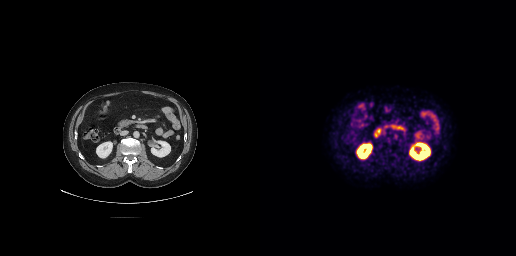
{"modality":"PSMA PET/CT","view":"axial","tracer":"18F","image_size":[516,256],"boxes_on":"pet_panel","coord_format":"x0,y0,x1,y1","psma_avid_lesions":false}